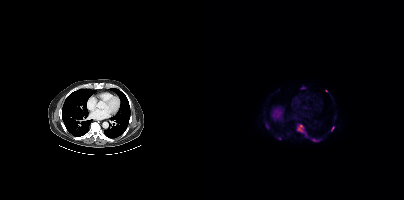
Findings: Coordinates are pixels of the whole 404×200 image, on the PET (right) panel. PSMA-avid tumor lesion bounding boxes (x1, y1, x2, y2): x1=297 y1=124 x2=308 y2=137 / x1=312 y1=139 x2=318 y2=141 / x1=277 y1=137 x2=281 y2=139. Small PSMA-avid foci (2 to 4 PET voxels across) near (center x, center y): (332, 128) / (303, 87) / (326, 90).
- Two-panel axial: CT | PSMA PET, [18F]PSMA-1007 tracer
- PET matrix 200×200, 4.1 mm in-plane voxel size